Left: CT. Right: PSMA PET, same axial level, 68Ga tracer. Slice position z = -1124 mm. PET matrix 168×168, 4.1 mm in-plane voxel size.
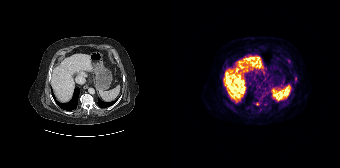
Coordinates are pixels of the whole 340×168 image, on the PET (right) panel. Small PSMA-avid focus (2 to 4 PET voxels across) near (center x, center y): (257, 104).